Paired axial CT (left) and PSMA PET (right), [18F]PSMA-1007 tracer. Acquired on Siemens Biograph mCT Flow 20. Slice 99 of 454.
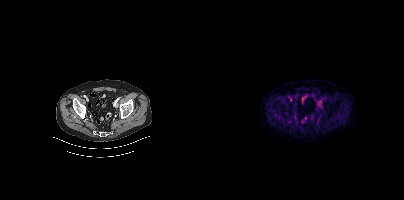
No tumor lesions annotated on this slice.